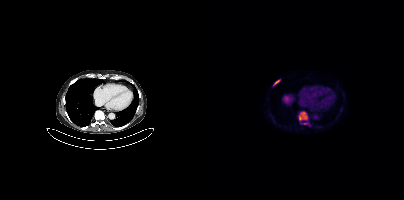
- Paired axial CT (left) and PSMA PET (right), 18F tracer
Findings: Coordinates are pixels of the whole 404×200 image, on the PET (right) panel. PSMA-avid tumor lesion bounding boxes (x0,y0,x1,y1): [299,112,307,120] [273,80,280,85]. Small PSMA-avid focus (2 to 4 PET voxels across) near (center x, center y): (305, 123).